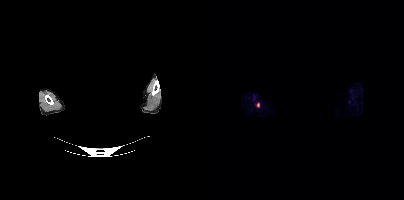
Coordinates are pixels of the whole 404×200 image, on the PET (right) panel. PSMA-avid tumor lesion bounding boxes:
| # | x0 | y0 | x1 | y1 |
|---|---|---|---|---|
| 1 | 255 | 102 | 260 | 107 |
Any black rectangle over the head is a privacy mask, not anatomy. Two-panel axial: CT | PSMA PET, 18F tracer. Acquired on Siemens Biograph mCT Flow 20. PET matrix 200×200, 4.1 mm in-plane voxel size.